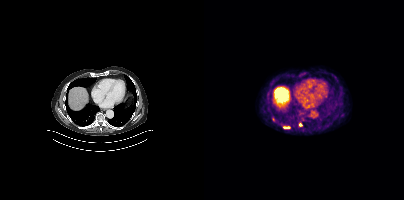
Findings: Coordinates are pixels of the whole 404×200 image, on the PET (right) panel. PSMA-avid tumor lesion bounding boxes (x1, y1, x2, y2): x1=283 y1=126 x2=290 y2=129 | x1=272 y1=117 x2=275 y2=121. Small PSMA-avid focus (2 to 4 PET voxels across) near (center x, center y): (300, 124).
- Left: CT. Right: PSMA PET, same axial level, [18F]PSMA-1007 tracer